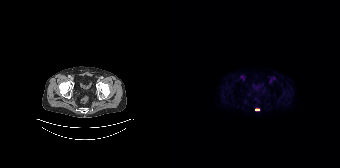
Two-panel axial: CT | PSMA PET, [18F]PSMA-1007 tracer. PET matrix 168×168, 4.1 mm in-plane voxel size.
Coordinates are pixels of the whole 340×168 image, on the PET (right) panel. PSMA-avid tumor lesion bounding boxes:
| # | x0 | y0 | x1 | y1 |
|---|---|---|---|---|
| 1 | 255 | 108 | 259 | 110 |